Technique: Left: CT. Right: PSMA PET, same axial level, [18F]PSMA-1007 tracer. acquired on Siemens Biograph mCT Flow 20.
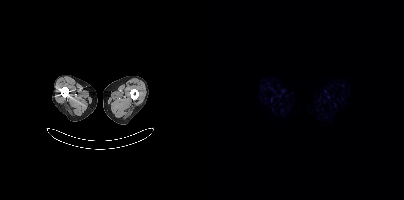
Findings: No PSMA-avid tumor lesions on this slice.